- Paired axial CT (left) and PSMA PET (right), 18F-PSMA tracer
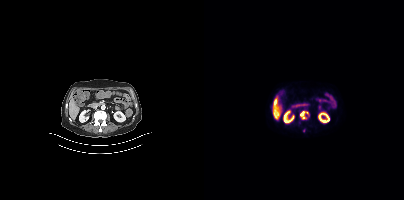
Findings: Coordinates are pixels of the whole 404×200 image, on the PET (right) panel. PSMA-avid tumor lesion bounding box (x0, y0)-(x1, y1): (300, 111)-(307, 118). Small PSMA-avid focus (2 to 4 PET voxels across) near (center x, center y): (275, 102).